Two-panel axial: CT | PSMA PET, 18F tracer. PET matrix 200×200, 4.1 mm in-plane voxel size.
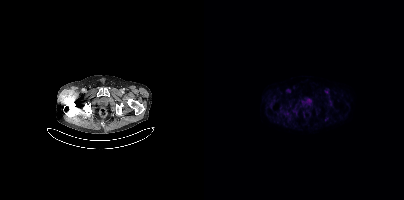
Negative for PSMA-avid disease on this slice.